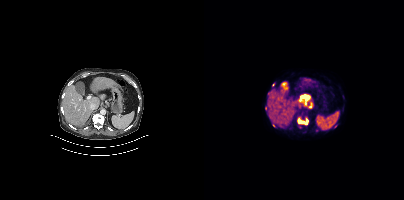
Paired axial CT (left) and PSMA PET (right), [18F]PSMA-1007 tracer. Slice position z = -1267 mm. PET matrix 200×200, 4.1 mm in-plane voxel size.
Coordinates are pixels of the whole 404×200 image, on the PET (right) panel. PSMA-avid tumor lesion bounding boxes (partial; 2 more foci not listed):
| # | x0 | y0 | x1 | y1 |
|---|---|---|---|---|
| 1 | 297 | 118 | 308 | 124 |